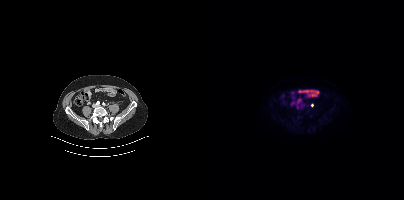
Coordinates are pixels of the whole 404×200 image, on the PET (right) panel. Small PSMA-avid focus (2 to 4 PET voxels across) near (center x, center y): (312, 105). Left: CT. Right: PSMA PET, same axial level, [18F]PSMA-1007 tracer. PET matrix 200×200, 4.1 mm in-plane voxel size.